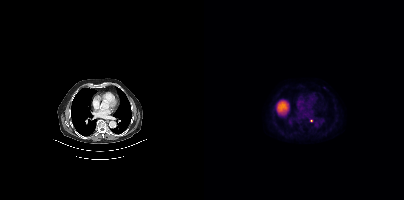
Left: CT. Right: PSMA PET, same axial level, 18F tracer. PET matrix 200×200, 4.1 mm in-plane voxel size. Coordinates are pixels of the whole 404×200 image, on the PET (right) panel. Small PSMA-avid focus (2 to 4 PET voxels across) near (center x, center y): (311, 120).